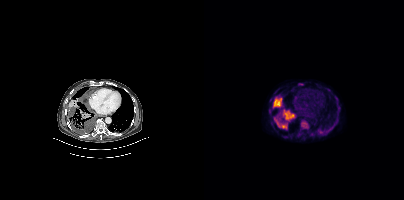
Coordinates are pixels of the whole 404×200 image, on the PET (right) panel. PSMA-avid tumor lesion bounding boxes (x0, y0)-(x1, y1): (273, 97)-(282, 108) / (282, 109)-(293, 120) / (301, 120)-(309, 129) / (274, 117)-(280, 125) / (280, 124)-(287, 129). Small PSMA-avid focus (2 to 4 PET voxels across) near (center x, center y): (319, 132).